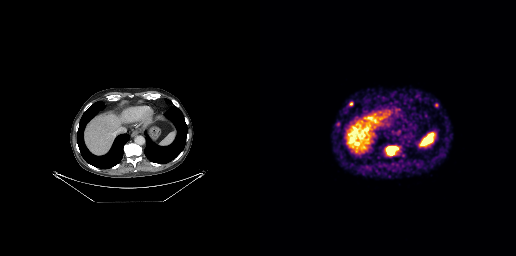
Coordinates are pixels of the whole 516×256 image, on the PET (right) panel. PSMA-avid tumor lesion bounding boxes (x0, y0)-(x1, y1): (387, 147)-(397, 154) / (435, 103)-(438, 107). Small PSMA-avid foci (2 to 4 PET voxels across) near (center x, center y): (350, 103) / (338, 124).